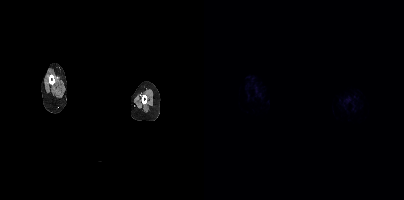
Face de-identified by blanking a block of the head. Two-panel axial: CT | PSMA PET, [68Ga]Ga-PSMA-11 tracer. Slice position z = 987 mm. Negative for PSMA-avid disease on this slice.